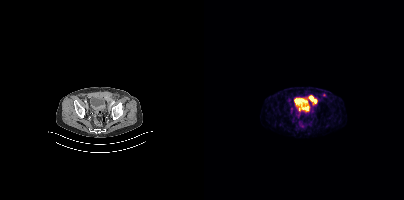
Two-panel axial: CT | PSMA PET, 68Ga-PSMA tracer. PET matrix 200×200, 4.1 mm in-plane voxel size.
Coordinates are pixels of the whole 404×200 image, on the PET (right) panel. PSMA-avid tumor lesion bounding boxes:
| # | x0 | y0 | x1 | y1 |
|---|---|---|---|---|
| 1 | 309 | 96 | 317 | 103 |
| 2 | 304 | 106 | 309 | 111 |
Small PSMA-avid focus (2 to 4 PET voxels across) near (center x, center y): (299, 109).